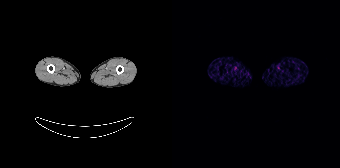
Technique: Two-panel axial: CT | PSMA PET, 68Ga-PSMA tracer. acquired on Siemens Biograph 64-4R TruePoint. slice position z = -1915 mm. PET matrix 168×168, 4.1 mm in-plane voxel size.
Findings: No tumor lesions annotated on this slice.